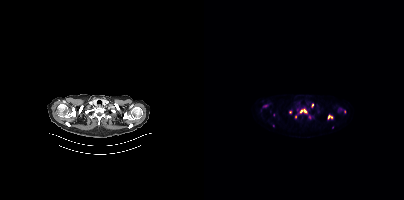
{"modality":"PSMA PET/CT","view":"axial","tracer":"18F-PSMA","image_size":[404,200],"boxes_on":"pet_panel","coord_format":"x0,y0,x1,y1","partial":true,"lesion_bboxes":[[300,109,306,113]],"small_foci_centers":[[344,111],[328,117],[312,104],[295,116]]}